Technique: Two-panel axial: CT | PSMA PET, [18F]PSMA-1007 tracer. acquired on Siemens Biograph mCT Flow 20. slice 453 of 464. PET matrix 200×200, 4.1 mm in-plane voxel size.
Note: A rectangle over the head was blacked out to remove identifiable facial features.
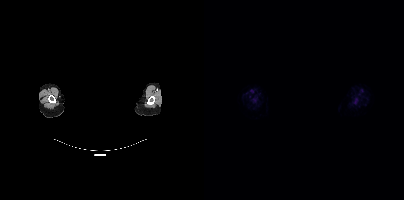
Findings: Coordinates are pixels of the whole 404×200 image, on the PET (right) panel. PSMA-avid tumor lesion bounding box (x1, y1, x2, y2): x1=252 y1=98 x2=257 y2=103. Small PSMA-avid focus (2 to 4 PET voxels across) near (center x, center y): (354, 102).